Technique: Two-panel axial: CT | PSMA PET, 18F-PSMA tracer. acquired on Siemens Biograph mCT Flow 20. slice position z = -1500 mm.
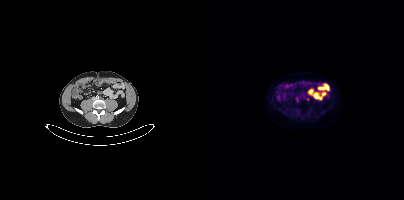
Findings: Only PSMA-avid lesion pieces thinner than 2 PET voxels on this slice (not listed).